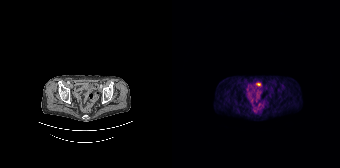
No PSMA-avid tumor lesions on this slice.
modality: PSMA PET/CT | tracer: [68Ga]Ga-PSMA-11 | view: axial